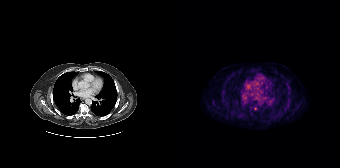
- Two-panel axial: CT | PSMA PET, 18F-PSMA tracer
- PET matrix 168×168, 4.1 mm in-plane voxel size
Findings: Coordinates are pixels of the whole 340×168 image, on the PET (right) panel. Small PSMA-avid focus (2 to 4 PET voxels across) near (center x, center y): (255, 107).